modality: PSMA PET/CT | tracer: 18F-PSMA | view: axial | PET matrix: 256×256
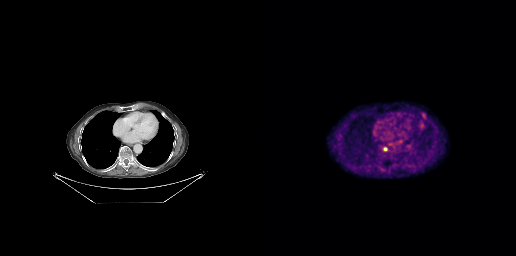
Coordinates are pixels of the whole 516×256 image, on the PET (right) panel. PSMA-avid tumor lesion bounding box (x0, y0)-(x1, y1): (422, 113)-(425, 117). Small PSMA-avid focus (2 to 4 PET voxels across) near (center x, center y): (385, 149).